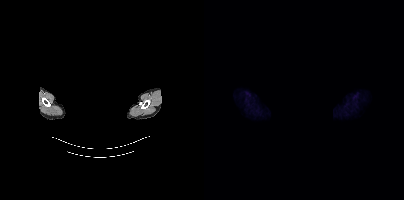
- Two-panel axial: CT | PSMA PET, 18F-PSMA tracer
- slice position z = -882 mm
- de-identified by setting a box covering the face to black before release
Findings: No PSMA-avid tumor lesions on this slice.